Technique: Left: CT. Right: PSMA PET, same axial level, 68Ga tracer. acquired on Siemens Biograph mCT Flow 20. PET matrix 200×200, 4.1 mm in-plane voxel size.
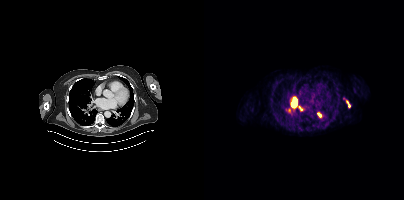
Findings: Coordinates are pixels of the whole 404×200 image, on the PET (right) panel. (showing 4 of 6 foci) PSMA-avid tumor lesion bounding box (x1, y1, x2, y2): x1=292 y1=97 x2=296 y2=106. Small PSMA-avid foci (2 to 4 PET voxels across) near (center x, center y): (288, 109); (319, 114); (300, 108).